Left: CT. Right: PSMA PET, same axial level, [18F]PSMA-1007 tracer.
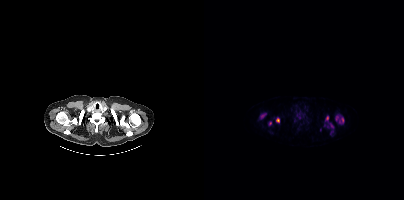
Coordinates are pixels of the whole 404×200 image, on the PET (right) panel. PSMA-avid tumor lesion bounding boxes (x0, y0)-(x1, y1): (335, 115)-(344, 124) / (260, 114)-(265, 118) / (325, 116)-(328, 121) / (276, 118)-(279, 122) / (330, 123)-(333, 128). Small PSMA-avid foci (2 to 4 PET voxels across) near (center x, center y): (270, 123) / (320, 128).